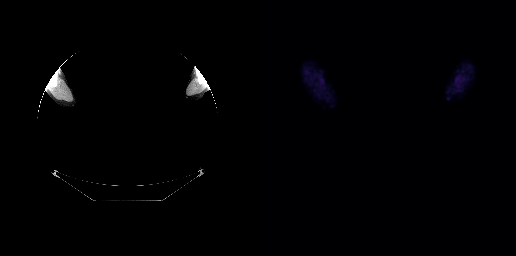
This slice has no annotated PSMA-avid lesion. Left: CT. Right: PSMA PET, same axial level, 18F tracer. Acquired on GE Discovery 690. Slice position z = -27 mm. PET matrix 256×256, 2.7 mm in-plane voxel size. Any black rectangle over the head is a privacy mask, not anatomy.